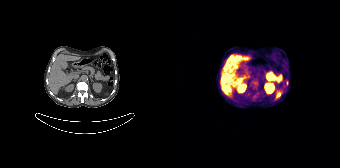
{"modality":"PSMA PET/CT","view":"axial","tracer":"68Ga","image_size":[340,168],"boxes_on":"pet_panel","coord_format":"x0,y0,x1,y1","lesion_bboxes":[],"small_foci_centers":[[287,84]]}